Paired axial CT (left) and PSMA PET (right), 18F-PSMA tracer. PET matrix 200×200, 4.1 mm in-plane voxel size.
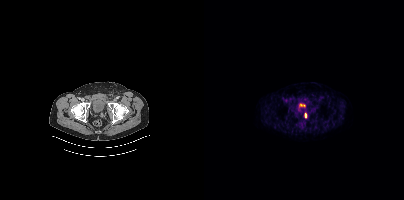
Coordinates are pixels of the whole 404×200 image, on the PET (right) panel. PSMA-avid tumor lesion bounding box (x0, y0)-(x1, y1): (305, 113)-(306, 117).